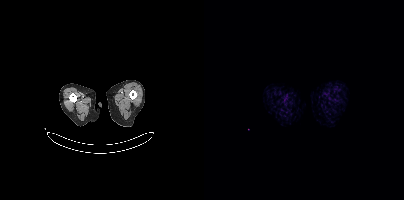
Technique: Left: CT. Right: PSMA PET, same axial level, 18F-PSMA tracer. acquired on Siemens Biograph mCT Flow 20. PET matrix 200×200, 4.1 mm in-plane voxel size.
Findings: Negative for PSMA-avid disease on this slice.